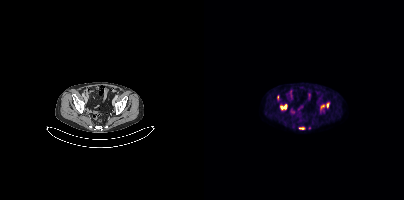
{"image_size":[404,200],"boxes_on":"pet_panel","coord_format":"x0,y0,x1,y1","lesion_bboxes":[[320,102,329,110],[280,104,286,110],[299,127,304,129],[277,95,278,99]],"modality":"PSMA PET/CT","view":"axial","tracer":"[18F]PSMA-1007"}